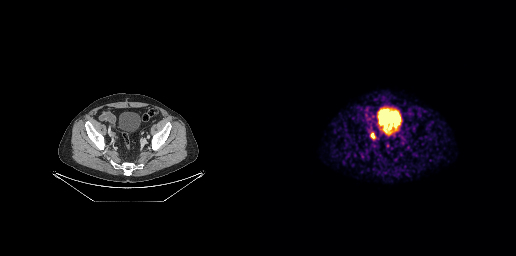
Coordinates are pixels of the whole 516×256 image, on the PET (right) panel. PSMA-avid tumor lesion bounding box (x0, y0)-(x1, y1): (371, 133)-(375, 137).